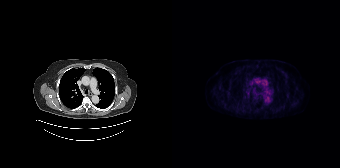
Technique: Left: CT. Right: PSMA PET, same axial level, 18F-PSMA tracer. acquired on Siemens Biograph 64-4R TruePoint. slice position z = -1100 mm.
Findings: No PSMA-avid tumor lesions on this slice.